Left: CT. Right: PSMA PET, same axial level, 18F-PSMA tracer. Slice 353 of 401. Facial anatomy redacted by setting a rectangular region of the head to black.
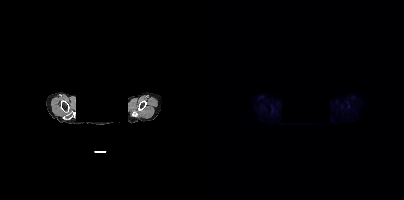
No PSMA-avid tumor lesions on this slice.